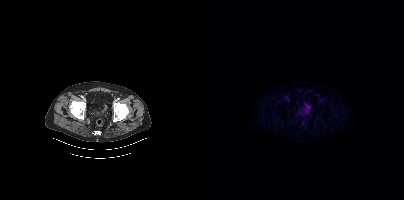
{"modality":"PSMA PET/CT","view":"axial","tracer":"18F-PSMA","image_size":[404,200],"boxes_on":"pet_panel","coord_format":"x0,y0,x1,y1","psma_avid_lesions":false}